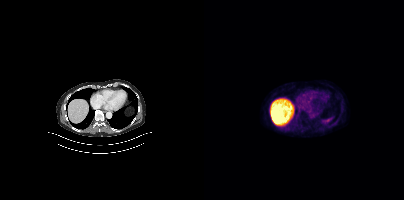
This slice has no annotated PSMA-avid lesion. Paired axial CT (left) and PSMA PET (right), 18F tracer. Acquired on Siemens Biograph mCT Flow 20. Slice position z = -1107 mm.